Paired axial CT (left) and PSMA PET (right), [18F]PSMA-1007 tracer. PET matrix 200×200, 4.1 mm in-plane voxel size.
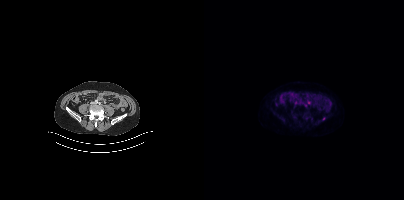
Coordinates are pixels of the whole 404×200 image, on the PET (right) panel. Small PSMA-avid focus (2 to 4 PET voxels across) near (center x, center y): (323, 118).